Paired axial CT (left) and PSMA PET (right), 18F-PSMA tracer.
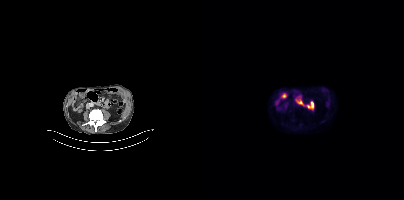
No PSMA-avid tumor lesions on this slice.